Left: CT. Right: PSMA PET, same axial level, [18F]PSMA-1007 tracer. PET matrix 200×200, 4.1 mm in-plane voxel size.
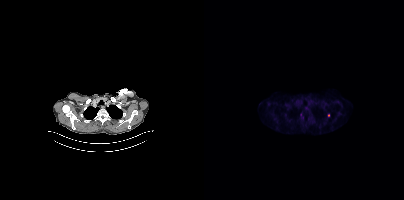
Coordinates are pixels of the whole 404×200 image, on the PET (right) panel. Small PSMA-avid foci (2 to 4 PET voxels across) near (center x, center y): (300, 115) | (328, 115).